Two-panel axial: CT | PSMA PET, 18F-PSMA tracer. PET matrix 200×200, 4.1 mm in-plane voxel size.
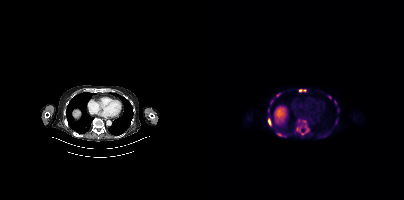
Coordinates are pixels of the whole 404×200 image, on the PET (right) panel. (showing 12 of 14 foci) PSMA-avid tumor lesion bounding boxes (x0, y0)-(x1, y1): (295, 128)-(304, 135); (277, 133)-(286, 137); (301, 123)-(309, 133); (268, 119)-(271, 125); (299, 89)-(306, 91); (328, 95)-(331, 99); (334, 100)-(336, 104). Small PSMA-avid foci (2 to 4 PET voxels across) near (center x, center y): (278, 95); (268, 110); (271, 101); (338, 110); (335, 122).